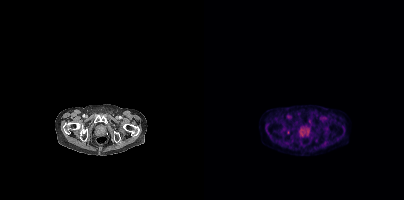
Coordinates are pixels of the whole 404×200 image, on the PET (right) panel. (showing 3 of 4 foci) Small PSMA-avid foci (2 to 4 PET voxels across) near (center x, center y): (288, 131) / (303, 135) / (306, 134).